Two-panel axial: CT | PSMA PET, 18F-PSMA tracer. Acquired on Siemens Biograph mCT Flow 20. Slice position z = -1370 mm. PET matrix 200×200, 4.1 mm in-plane voxel size.
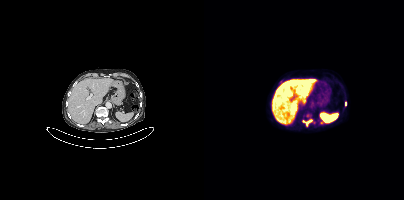
Coordinates are pixels of the whole 404×200 image, on the PET (right) panel. PSMA-avid tumor lesion bounding boxes (partial; 2 more foci not listed):
| # | x0 | y0 | x1 | y1 |
|---|---|---|---|---|
| 1 | 305 | 119 | 312 | 126 |
Small PSMA-avid foci (2 to 4 PET voxels across) near (center x, center y): (321, 122); (345, 103).